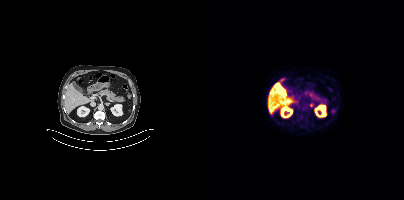
modality: PSMA PET/CT | tracer: 18F-PSMA | view: axial
Coordinates are pixels of the whole 404×200 image, on the PET (right) panel. Small PSMA-avid focus (2 to 4 PET voxels across) near (center x, center y): (311, 105).